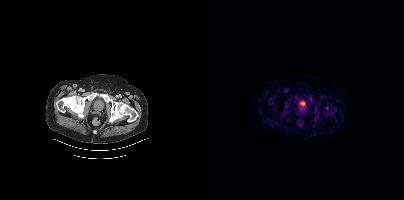
Paired axial CT (left) and PSMA PET (right), 18F tracer. Acquired on Siemens Biograph mCT Flow 20. Only PSMA-avid lesion pieces thinner than 2 PET voxels on this slice (not listed).